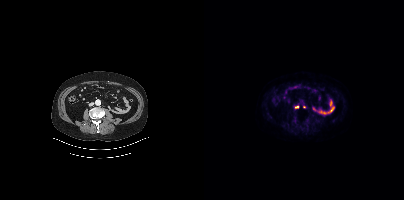
Coordinates are pixels of the whole 404×200 image, on the PET (right) panel. Small PSMA-avid foci (2 to 4 PET voxels across) near (center x, center y): (296, 106) / (304, 106).